modality: PSMA PET/CT | tracer: [68Ga]Ga-PSMA-11 | view: axial | PET matrix: 168×168
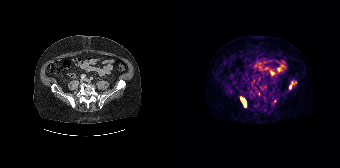
Coordinates are pixels of the whole 340×168 image, on the PET (right) panel. (showing 2 of 4 foci) PSMA-avid tumor lesion bounding box (x0, y0)-(x1, y1): (240, 97)-(246, 107). Small PSMA-avid focus (2 to 4 PET voxels across) near (center x, center y): (290, 86).